Left: CT. Right: PSMA PET, same axial level, 18F-PSMA tracer.
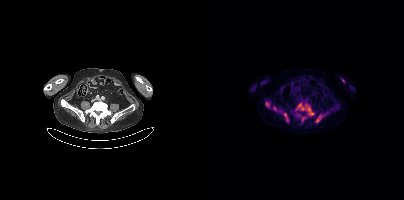
Coordinates are pixels of the whole 404×200 image, on the PET (right) panel. (showing 7 of 10 foci) PSMA-avid tumor lesion bounding boxes (x1, y1, x2, y2): x1=296 y1=103 x2=314 y2=116; x1=315 y1=114 x2=322 y2=122; x1=283 y1=113 x2=288 y2=122; x1=265 y1=101 x2=270 y2=107; x1=273 y1=106 x2=276 y2=110; x1=302 y1=117 x2=306 y2=121. Small PSMA-avid focus (2 to 4 PET voxels across) near (center x, center y): (343, 80).